- Left: CT. Right: PSMA PET, same axial level, 18F-PSMA tracer
- slice 341 of 397
- PET matrix 200×200, 4.1 mm in-plane voxel size
- head region blanked for anonymization (face removed)
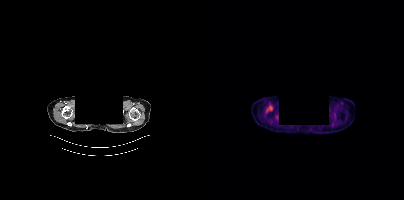
Findings: No tumor lesions annotated on this slice.